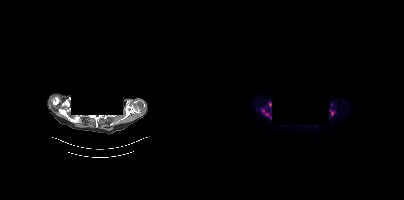
- an anonymization step blacked out a rectangle over the head in this scan
- Paired axial CT (left) and PSMA PET (right), 18F tracer
- acquired on Siemens Biograph mCT Flow 20
- slice position z = -860 mm
- PET matrix 200×200, 4.1 mm in-plane voxel size
Findings: Coordinates are pixels of the whole 404×200 image, on the PET (right) panel. (showing 3 of 4 foci) PSMA-avid tumor lesion bounding boxes (x0, y0)-(x1, y1): (262, 109)-(271, 119) / (330, 110)-(334, 115) / (267, 103)-(271, 106).